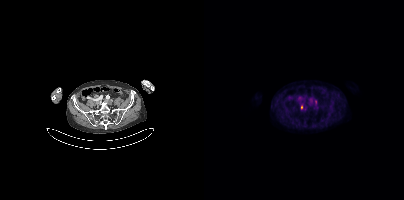
- Paired axial CT (left) and PSMA PET (right), [18F]PSMA-1007 tracer
- acquired on Siemens Biograph mCT Flow 20
- PET matrix 200×200, 4.1 mm in-plane voxel size
Findings: Coordinates are pixels of the whole 404×200 image, on the PET (right) panel. (showing 1 of 3 foci) PSMA-avid tumor lesion bounding box (x1, y1, x2, y2): x1=301 y1=106 x2=305 y2=109.